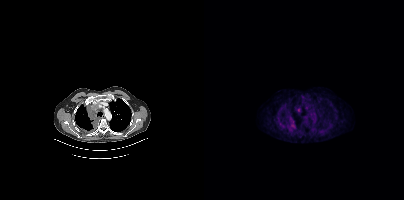
{"modality":"PSMA PET/CT","view":"axial","tracer":"18F-PSMA","image_size":[404,200],"boxes_on":"pet_panel","coord_format":"x0,y0,x1,y1","lesion_bboxes":[[288,120,296,129],[297,108,300,112]]}